modality: PSMA PET/CT | tracer: [18F]PSMA-1007 | view: axial | PET matrix: 200×200
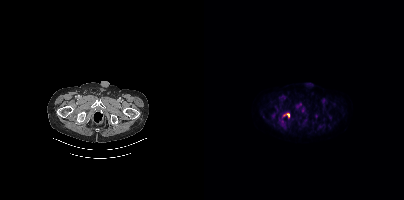
Coordinates are pixels of the whole 404×200 image, on the PET (right) panel. Small PSMA-avid focus (2 to 4 PET voxels across) near (center x, center y): (288, 115).